- Two-panel axial: CT | PSMA PET, 18F tracer
- PET matrix 200×200, 4.1 mm in-plane voxel size
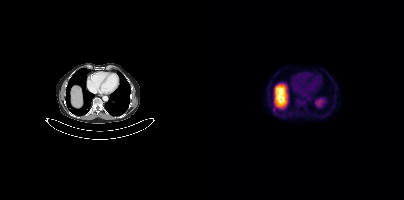
Findings: Coordinates are pixels of the whole 404×200 image, on the PET (right) panel. Small PSMA-avid focus (2 to 4 PET voxels across) near (center x, center y): (274, 109).